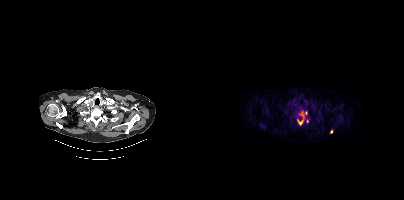
Coordinates are pixels of the whole 404×200 image, on the PET (right) panel. PSMA-avid tumor lesion bounding boxes (x0, y0)-(x1, y1): (297, 111)-(303, 124) | (329, 129)-(332, 133). Small PSMA-avid foci (2 to 4 PET voxels across) near (center x, center y): (305, 112) | (307, 121). Left: CT. Right: PSMA PET, same axial level, 18F-PSMA tracer. Acquired on Siemens Biograph mCT Flow 20. Slice position z = -345 mm.